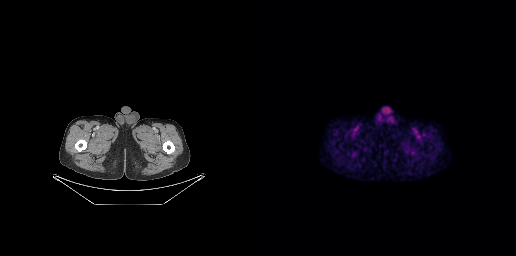
No PSMA-avid tumor lesions on this slice.